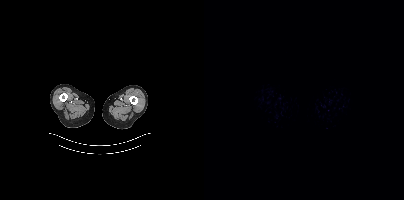
{"modality":"PSMA PET/CT","view":"axial","tracer":"18F","image_size":[404,200],"boxes_on":"pet_panel","coord_format":"x0,y0,x1,y1","psma_avid_lesions":false}